modality: PSMA PET/CT | tracer: [18F]PSMA-1007 | view: axial | PET matrix: 200×200
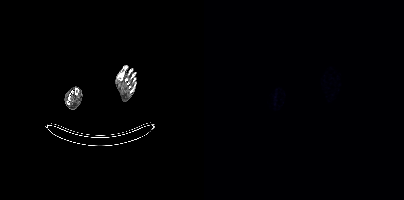
Negative for PSMA-avid disease on this slice.